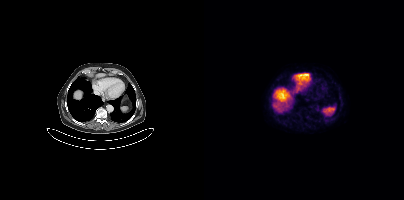
modality: PSMA PET/CT | tracer: 18F | view: axial | PET matrix: 200×200
Negative for PSMA-avid disease on this slice.